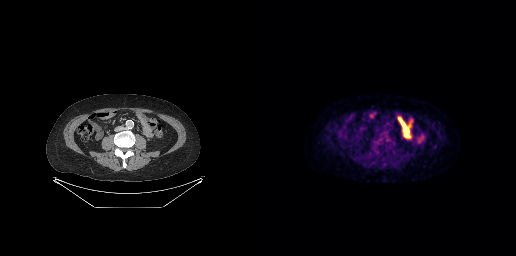
Paired axial CT (left) and PSMA PET (right), 18F tracer. Acquired on GE Discovery 690. This slice has no annotated PSMA-avid lesion.